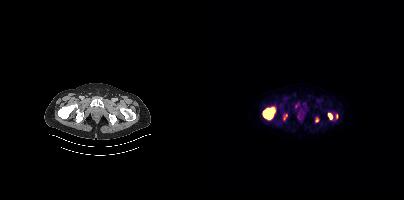
{"modality":"PSMA PET/CT","view":"axial","tracer":"18F-PSMA","image_size":[404,200],"boxes_on":"pet_panel","coord_format":"x0,y0,x1,y1","partial":true,"lesion_bboxes":[[263,108,274,119],[328,113,332,119]],"small_foci_centers":[[286,115],[284,118],[316,120]]}